modality: PSMA PET/CT | tracer: 18F-PSMA | view: axial | PET matrix: 200×200
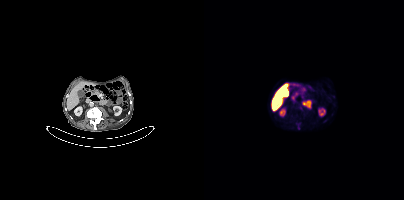
No PSMA-avid tumor lesions on this slice.